Two-panel axial: CT | PSMA PET, 18F tracer.
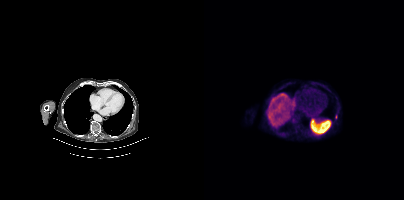
Only PSMA-avid lesion pieces thinner than 2 PET voxels on this slice (not listed).